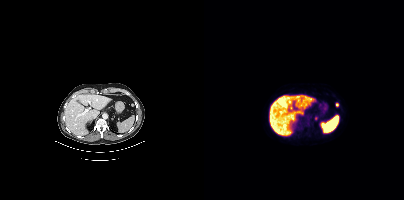
{"modality":"PSMA PET/CT","view":"axial","tracer":"18F-PSMA","image_size":[404,200],"boxes_on":"pet_panel","coord_format":"x0,y0,x1,y1","lesion_bboxes":[],"small_foci_centers":[[337,104],[316,118]]}